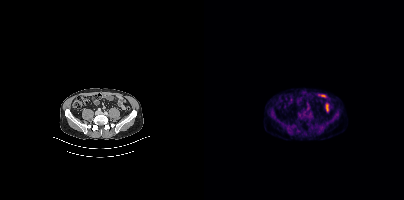
- Paired axial CT (left) and PSMA PET (right), 18F tracer
- slice position z = -410 mm
- PET matrix 200×200, 4.1 mm in-plane voxel size
Findings: No PSMA-avid tumor lesions on this slice.